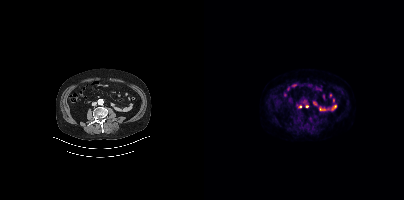
Coordinates are pixels of the whole 404×200 image, on the PET (right) panel. (showing 1 of 2 foci) Small PSMA-avid focus (2 to 4 PET voxels across) near (center x, center y): (300, 106).